- Left: CT. Right: PSMA PET, same axial level, [18F]PSMA-1007 tracer
- slice position z = -1521 mm
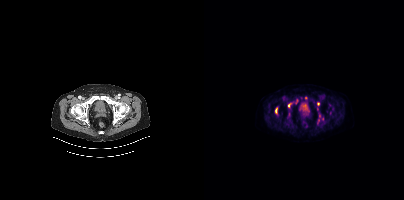
Findings: Coordinates are pixels of the whole 404×200 image, on the PET (right) panel. (showing 9 of 12 foci) PSMA-avid tumor lesion bounding boxes (x0,y0,x1,y1): [288,102,294,107] [275,107,277,113] [317,119,319,124]. Small PSMA-avid foci (2 to 4 PET voxels across) near (center x, center y): (306, 98) (318, 103) (307, 110) (317, 108) (319, 115) (322, 118).